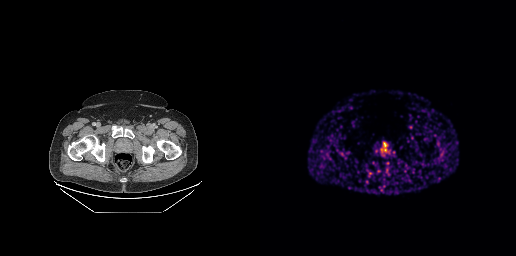
Left: CT. Right: PSMA PET, same axial level, 68Ga tracer. Slice 86 of 299. PET matrix 256×256, 2.7 mm in-plane voxel size.
Coordinates are pixels of the whole 516×256 image, on the PET (right) panel. PSMA-avid tumor lesion bounding boxes:
| # | x0 | y0 | x1 | y1 |
|---|---|---|---|---|
| 1 | 384 | 144 | 386 | 151 |